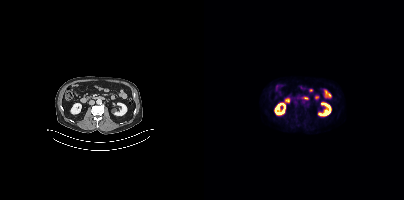
{"modality":"PSMA PET/CT","view":"axial","tracer":"[18F]PSMA-1007","image_size":[404,200],"boxes_on":"pet_panel","coord_format":"x0,y0,x1,y1","psma_avid_lesions":false}